modality: PSMA PET/CT | tracer: 18F-PSMA | view: axial
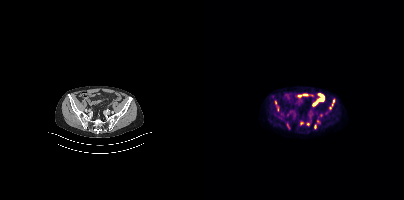
Coordinates are pixels of the whole 404×200 image, on the PET (right) panel. (showing 5 of 6 foci) PSMA-avid tumor lesion bounding box (x0, y0)-(x1, y1): (329, 99)-(334, 109). Small PSMA-avid foci (2 to 4 PET voxels across) near (center x, center y): (315, 126) | (275, 102) | (308, 124) | (301, 123).